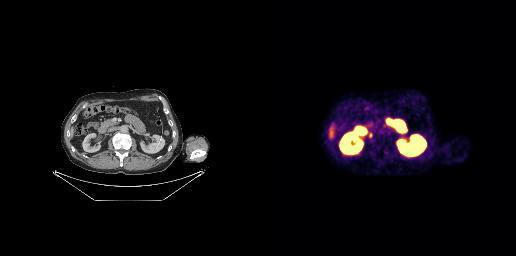
Paired axial CT (left) and PSMA PET (right), 68Ga tracer. Coordinates are pixels of the whole 516×256 image, on the PET (right) panel. PSMA-avid tumor lesion bounding box (x0, y0)-(x1, y1): (369, 133)-(372, 137).